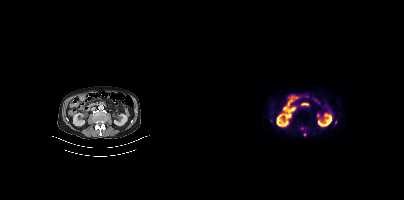
Technique: Left: CT. Right: PSMA PET, same axial level, 18F-PSMA tracer. slice position z = -628 mm.
Findings: Only PSMA-avid lesion pieces thinner than 2 PET voxels on this slice (not listed).